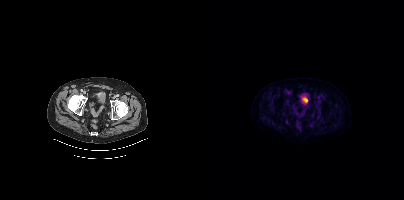
- Left: CT. Right: PSMA PET, same axial level, 18F tracer
- acquired on Siemens Biograph mCT Flow 20
- slice 91 of 462
- PET matrix 200×200, 4.1 mm in-plane voxel size
Findings: This slice has no annotated PSMA-avid lesion.